modality: PSMA PET/CT | tracer: 18F-PSMA | view: axial | PET matrix: 200×200
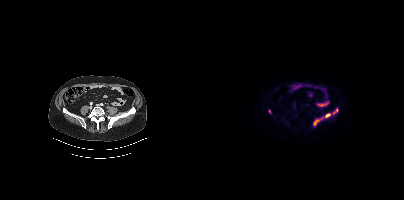
Coordinates are pixels of the whole 404×200 image, on the PET (right) panel. PSMA-avid tumor lesion bounding boxes (x1, y1, x2, y2): x1=314 y1=113 x2=330 y2=125 / x1=333 y1=108 x2=338 y2=113. Small PSMA-avid focus (2 to 4 PET voxels across) near (center x, center y): (269, 111).